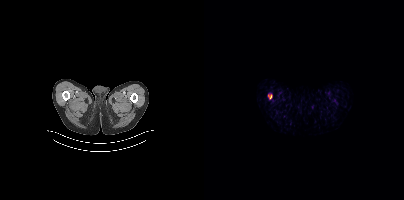
Technique: Paired axial CT (left) and PSMA PET (right), 18F tracer. acquired on Siemens Biograph mCT Flow 20. slice position z = -150 mm.
Findings: Coordinates are pixels of the whole 404×200 image, on the PET (right) panel. PSMA-avid tumor lesion bounding box (x1, y1, x2, y2): x1=268 y1=94 x2=272 y2=99.